Paired axial CT (left) and PSMA PET (right), 18F-PSMA tracer. Acquired on Siemens Biograph mCT Flow 20. Slice 146 of 435.
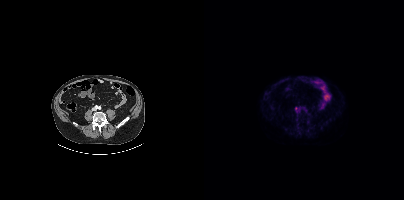
Coordinates are pixels of the whole 404×200 image, on the PET (right) panel. Small PSMA-avid focus (2 to 4 PET voxels across) near (center x, center y): (296, 108).